Left: CT. Right: PSMA PET, same axial level, [18F]PSMA-1007 tracer. Acquired on Siemens Biograph mCT Flow 20. Slice 332 of 425.
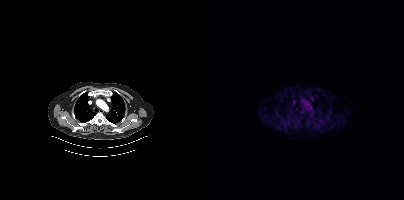
This slice has no annotated PSMA-avid lesion.